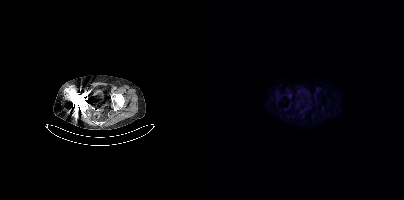
Findings: No PSMA-avid tumor lesions on this slice.
Technique: Left: CT. Right: PSMA PET, same axial level, [18F]PSMA-1007 tracer. acquired on Siemens Biograph mCT Flow 20.